modality: PSMA PET/CT | tracer: 18F | view: axial | PET matrix: 200×200
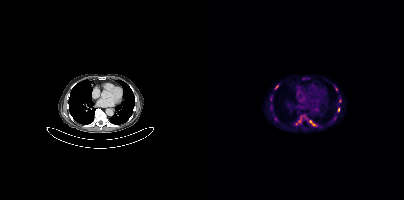
Coordinates are pixels of the whole 404×200 image, on the PET (right) panel. (showing 2 of 4 foci) PSMA-avid tumor lesion bounding box (x1, y1, x2, y2): x1=309 y1=120 x2=316 y2=125. Small PSMA-avid focus (2 to 4 PET voxels across) near (center x, center y): (338, 109).